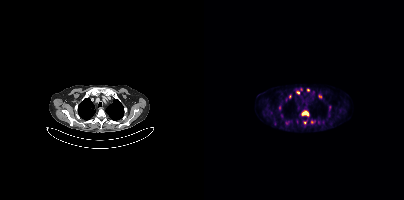
{"modality":"PSMA PET/CT","view":"axial","tracer":"18F","image_size":[404,200],"boxes_on":"pet_panel","coord_format":"x0,y0,x1,y1","partial":true,"lesion_bboxes":[[301,110,308,116]],"small_foci_centers":[[298,92],[320,96],[279,107],[308,89],[305,122],[311,121],[287,122]]}